- Two-panel axial: CT | PSMA PET, 18F-PSMA tracer
- acquired on Siemens Biograph mCT Flow 20
- slice position z = -1462 mm
- PET matrix 200×200, 4.1 mm in-plane voxel size
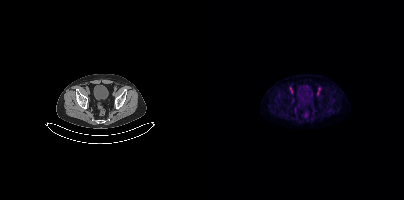
Findings: Coordinates are pixels of the whole 404×200 image, on the PET (right) panel. Small PSMA-avid focus (2 to 4 PET voxels across) near (center x, center y): (292, 100).